Left: CT. Right: PSMA PET, same axial level, 68Ga-PSMA tracer. Slice position z = -808 mm. PET matrix 168×168, 4.1 mm in-plane voxel size.
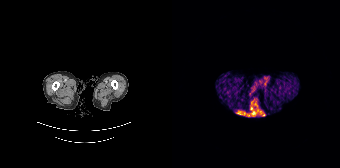
Negative for PSMA-avid disease on this slice.